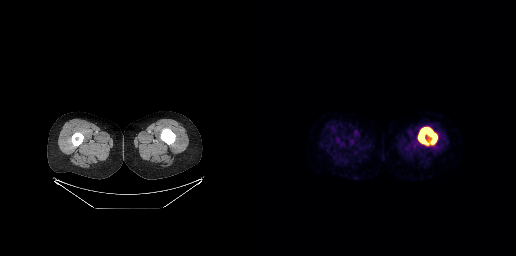
- Left: CT. Right: PSMA PET, same axial level, 18F-PSMA tracer
- acquired on GE Discovery 690
- slice position z = -1065 mm
Findings: Coordinates are pixels of the whole 516×256 image, on the PET (right) panel. PSMA-avid tumor lesion bounding box (x0,y0,x1,y1): [418,127,437,144].